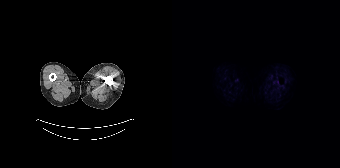
Two-panel axial: CT | PSMA PET, 18F-PSMA tracer. Acquired on Siemens Biograph 64-4R TruePoint. This slice has no annotated PSMA-avid lesion.